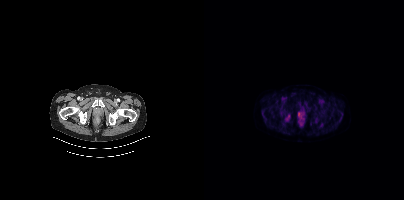
- Left: CT. Right: PSMA PET, same axial level, 18F tracer
- slice position z = -101 mm
- PET matrix 200×200, 4.1 mm in-plane voxel size
Findings: Coordinates are pixels of the whole 404×200 image, on the PET (right) panel. PSMA-avid tumor lesion bounding box (x0,y0,x1,y1): [298,112,300,116].